- Paired axial CT (left) and PSMA PET (right), 18F-PSMA tracer
- PET matrix 200×200, 4.1 mm in-plane voxel size
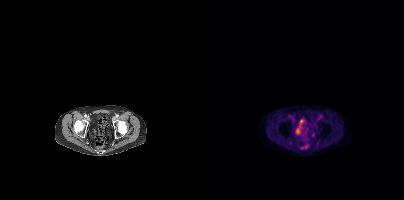
Findings: No tumor lesions annotated on this slice.